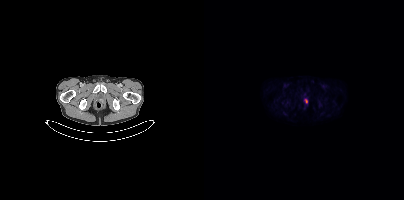
{"image_size":[404,200],"boxes_on":"pet_panel","coord_format":"x0,y0,x1,y1","lesion_bboxes":[[305,99,307,103]],"modality":"PSMA PET/CT","view":"axial","tracer":"18F"}